modality: PSMA PET/CT | tracer: 18F | view: axial
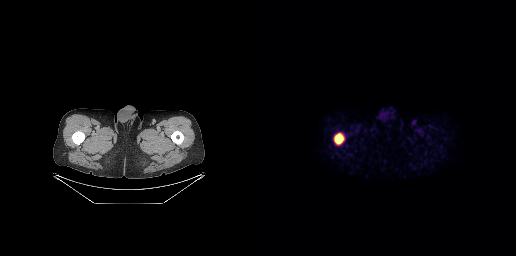
Coordinates are pixels of the whole 516×256 image, on the PET (right) panel. PSMA-avid tumor lesion bounding box (x1, y1, x2, y2): x1=334 y1=133 x2=344 y2=144.